Technique: Paired axial CT (left) and PSMA PET (right), 18F-PSMA tracer. acquired on Siemens Biograph mCT Flow 20. slice 332 of 395.
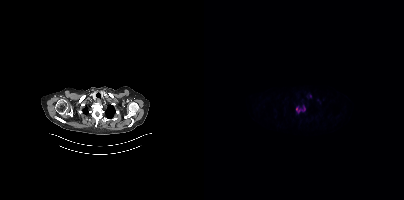
Findings: Coordinates are pixels of the whole 404×200 image, on the PET (right) panel. PSMA-avid tumor lesion bounding box (x1, y1, x2, y2): x1=300 y1=108 x2=305 y2=111.